Left: CT. Right: PSMA PET, same axial level, [18F]PSMA-1007 tracer. Slice 48 of 354. PET matrix 200×200, 4.1 mm in-plane voxel size.
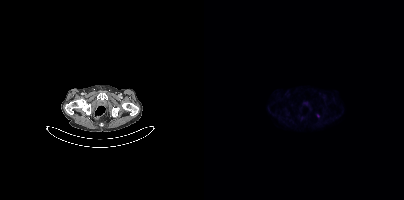
Coordinates are pixels of the whole 404×200 image, on the PET (right) panel. Small PSMA-avid focus (2 to 4 PET voxels across) near (center x, center y): (317, 115).